Technique: Paired axial CT (left) and PSMA PET (right), [18F]PSMA-1007 tracer. acquired on Siemens Biograph mCT Flow 20.
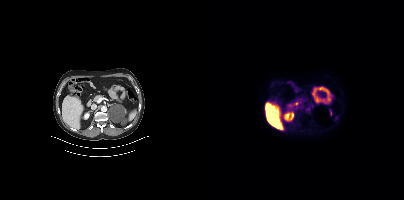
Findings: No tumor lesions annotated on this slice.